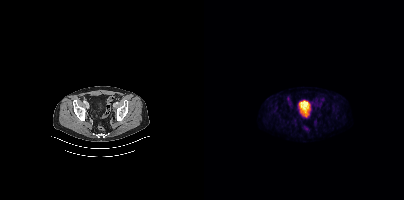
Coordinates are pixels of the whole 404×200 image, on the PET (right) panel. Small PSMA-avid focus (2 to 4 PET voxels across) near (center x, center y): (322, 98).